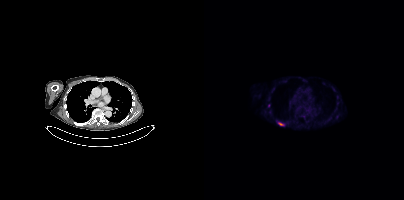
Coordinates are pixels of the whole 404×200 image, on the PET (right) panel. PSMA-avid tumor lesion bounding box (x0, y0)-(x1, y1): (277, 122)-(284, 126). Small PSMA-avid foci (2 to 4 PET voxels across) near (center x, center y): (337, 117); (268, 105).